Technique: Left: CT. Right: PSMA PET, same axial level, 18F tracer. acquired on Siemens Biograph mCT Flow 20. slice position z = -1580 mm. PET matrix 200×200, 4.1 mm in-plane voxel size.
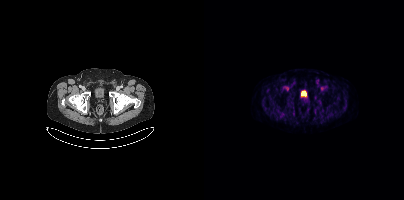
Findings: No tumor lesions annotated on this slice.